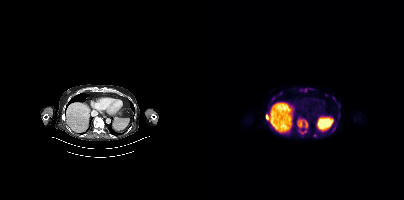
Technique: Paired axial CT (left) and PSMA PET (right), 18F-PSMA tracer. slice 258 of 415. PET matrix 200×200, 4.1 mm in-plane voxel size.
Findings: Coordinates are pixels of the whole 404×200 image, on the PET (right) panel. (showing 8 of 9 foci) PSMA-avid tumor lesion bounding boxes (x0,y0,x1,y1): [297,118,307,127], [298,129,307,134], [266,114,269,120]. Small PSMA-avid foci (2 to 4 PET voxels across) near (center x, center y): (314, 135), (305, 90), (334, 98), (273, 98), (326, 94).